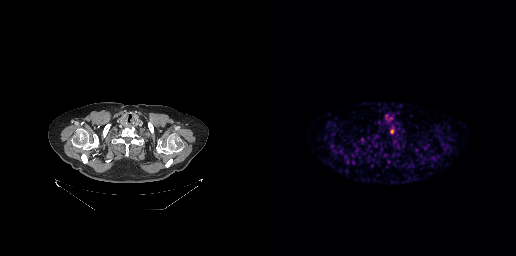
- Left: CT. Right: PSMA PET, same axial level, 68Ga-PSMA tracer
- slice 225 of 263
- PET matrix 256×256, 2.7 mm in-plane voxel size
Findings: Coordinates are pixels of the whole 516×256 image, on the PET (right) panel. PSMA-avid tumor lesion bounding box (x1, y1, x2, y2): x1=391 y1=129 x2=393 y2=133.